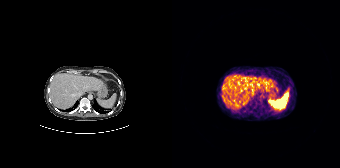
{"modality":"PSMA PET/CT","view":"axial","tracer":"68Ga","image_size":[340,168],"boxes_on":"pet_panel","coord_format":"x0,y0,x1,y1","psma_avid_lesions":false}